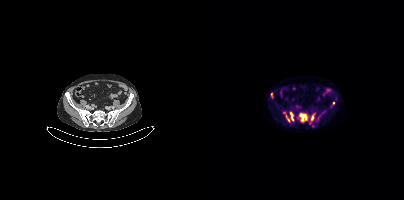
Coordinates are pixels of the whole 404×200 image, on the PET (right) panel. PSMA-avid tumor lesion bounding boxes (x1, y1, x2, y2): x1=299 y1=113 x2=307 y2=121 / x1=290 y1=112 x2=293 y2=120 / x1=311 y1=114 x2=314 y2=120 / x1=286 y1=115 x2=289 y2=121 / x1=271 y1=93 x2=272 y2=97. Small PSMA-avid foci (2 to 4 PET voxels across) near (center x, center y): (333, 103) / (284, 112).